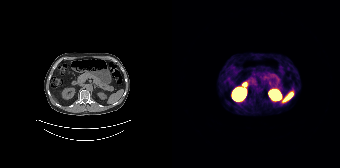
No tumor lesions annotated on this slice.